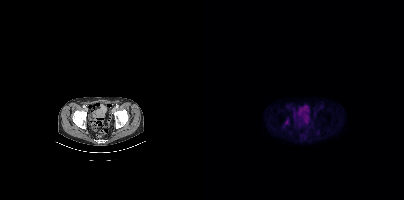
Coordinates are pixels of the whole 404×200 image, on the PET (right) panel. Small PSMA-avid focus (2 to 4 PET voxels across) near (center x, center y): (286, 122).